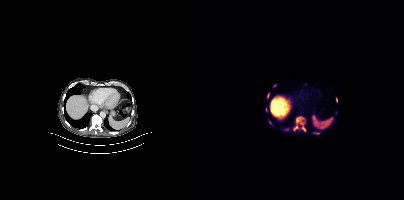
{"modality":"PSMA PET/CT","view":"axial","tracer":"18F-PSMA","image_size":[404,200],"boxes_on":"pet_panel","coord_format":"x0,y0,x1,y1","partial":true,"lesion_bboxes":[[293,116,305,131],[336,97,337,102],[314,132,319,134]],"small_foci_centers":[[268,95],[270,122],[274,85]]}